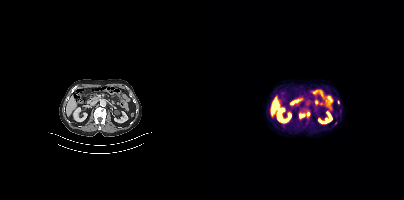
{"modality":"PSMA PET/CT","view":"axial","tracer":"18F","image_size":[404,200],"boxes_on":"pet_panel","coord_format":"x0,y0,x1,y1","lesion_bboxes":[[300,114,304,117]],"small_foci_centers":[[308,113],[338,102]]}